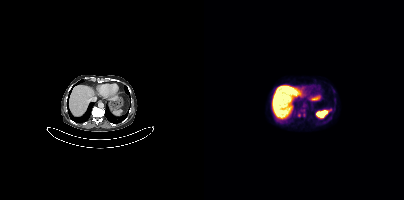
{"modality":"PSMA PET/CT","view":"axial","tracer":"18F","image_size":[404,200],"boxes_on":"pet_panel","coord_format":"x0,y0,x1,y1","partial":true,"lesion_bboxes":[],"small_foci_centers":[[299,115]]}